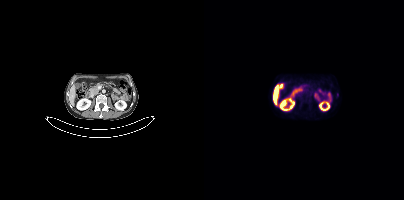
{"modality":"PSMA PET/CT","view":"axial","tracer":"[18F]PSMA-1007","image_size":[404,200],"boxes_on":"pet_panel","coord_format":"x0,y0,x1,y1","lesion_bboxes":[[337,93,338,97]]}